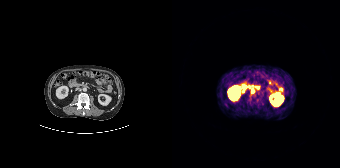
Coordinates are pixels of the whole 340×168 image, on the PET (right) panel. Small PSMA-avid focus (2 to 4 PET voxels across) near (center x, center y): (251, 90).
modality: PSMA PET/CT | tracer: [68Ga]Ga-PSMA-11 | view: axial | PET matrix: 168×168